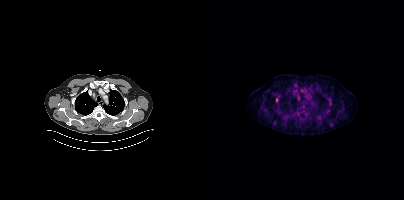
{"modality":"PSMA PET/CT","view":"axial","tracer":"[18F]PSMA-1007","image_size":[404,200],"boxes_on":"pet_panel","coord_format":"x0,y0,x1,y1","lesion_bboxes":[[276,98,278,102]],"small_foci_centers":[[298,99]]}